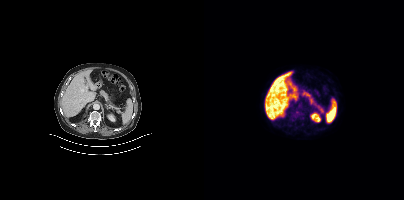
No tumor lesions annotated on this slice.